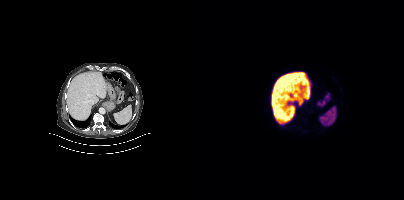
Two-panel axial: CT | PSMA PET, [18F]PSMA-1007 tracer. Negative for PSMA-avid disease on this slice.